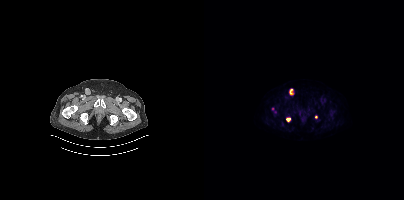
Coordinates are pixels of the whole 404×200 image, on the PET (right) panel. PSMA-avid tumor lesion bounding boxes:
| # | x0 | y0 | x1 | y1 |
|---|---|---|---|---|
| 1 | 289 | 88 | 293 | 95 |
| 2 | 286 | 118 | 290 | 121 |
Small PSMA-avid focus (2 to 4 PET voxels across) near (center x, center y): (316, 117).
Two-panel axial: CT | PSMA PET, [18F]PSMA-1007 tracer. Acquired on Siemens Biograph mCT Flow 20. Slice 67 of 444. PET matrix 200×200, 4.1 mm in-plane voxel size.